modality: PSMA PET/CT | tracer: [18F]PSMA-1007 | view: axial | PET matrix: 200×200
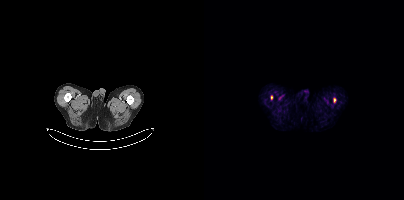
Coordinates are pixels of the whole 404×200 image, on the PET (right) panel. PSMA-avid tumor lesion bounding boxes (x1, y1, x2, y2): x1=333 y1=98 x2=335 y2=102 | x1=270 y1=95 x2=272 y2=99.